modality: PSMA PET/CT | tracer: 68Ga | view: axial
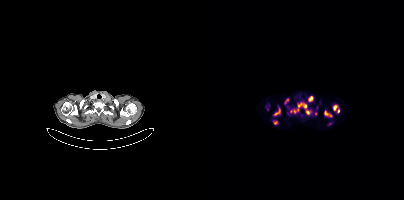
Coordinates are pixels of the whole 404×200 image, on the PET (right) panel. (showing 12 of 13 foci) PSMA-avid tumor lesion bounding boxes (x0, y0)-(x1, y1): (291, 108)-(299, 113); (324, 111)-(332, 116); (309, 96)-(313, 101); (274, 108)-(280, 115); (333, 105)-(336, 110); (303, 104)-(306, 108); (306, 110)-(309, 114); (285, 99)-(288, 103). Small PSMA-avid foci (2 to 4 PET voxels across) near (center x, center y): (275, 122); (338, 111); (316, 113); (298, 105).